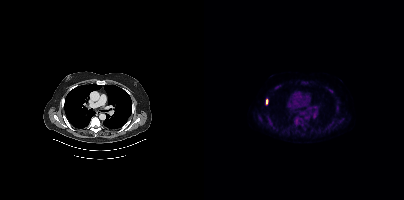
- Left: CT. Right: PSMA PET, same axial level, [18F]PSMA-1007 tracer
- slice position z = -897 mm
- PET matrix 200×200, 4.1 mm in-plane voxel size
Findings: Coordinates are pixels of the whole 404×200 image, on the PET (right) panel. (showing 11 of 12 foci) PSMA-avid tumor lesion bounding boxes (x1, y1, x2, y2): x1=294 y1=117 x2=302 y2=127 | x1=267 y1=117 x2=275 y2=128 | x1=302 y1=81 x2=306 y2=85 | x1=275 y1=85 x2=279 y2=89 | x1=339 y1=118 x2=343 y2=122 | x1=266 y1=99 x2=267 y2=103. Small PSMA-avid foci (2 to 4 PET voxels across) near (center x, center y): (260, 119) | (337, 109) | (322, 130) | (330, 91) | (303, 127).